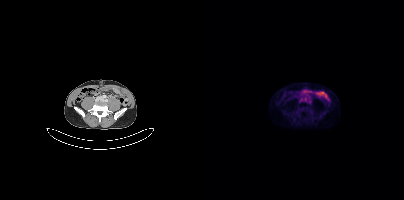
Findings: Coordinates are pixels of the whole 404×200 image, on the PET (right) panel. PSMA-avid tumor lesion bounding box (x0,y0,x1,y1): [309,109,313,113].
Technique: Paired axial CT (left) and PSMA PET (right), [18F]PSMA-1007 tracer. acquired on Siemens Biograph mCT Flow 20. PET matrix 200×200, 4.1 mm in-plane voxel size.